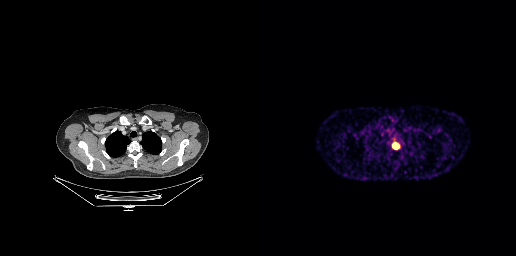
Left: CT. Right: PSMA PET, same axial level, 68Ga tracer. Acquired on GE Discovery 690. PET matrix 256×256, 2.7 mm in-plane voxel size.
Coordinates are pixels of the whole 516×256 image, on the PET (right) panel. PSMA-avid tumor lesion bounding boxes:
| # | x0 | y0 | x1 | y1 |
|---|---|---|---|---|
| 1 | 392 | 142 | 399 | 149 |